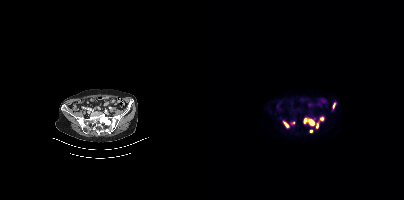
{"image_size":[404,200],"boxes_on":"pet_panel","coord_format":"x0,y0,x1,y1","lesion_bboxes":[[303,118,315,124],[283,121,289,127],[333,103,335,108],[316,122,318,127]],"small_foci_centers":[[321,118],[311,131],[293,122]],"modality":"PSMA PET/CT","view":"axial","tracer":"[68Ga]Ga-PSMA-11"}